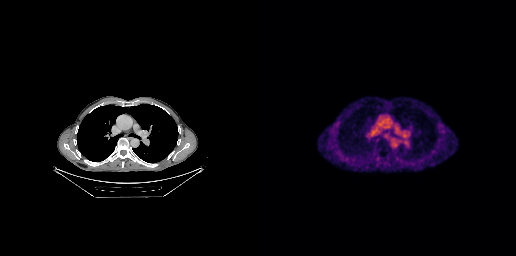
Coordinates are pixels of the whole 516×256 image, on the PET (right) panel. PSMA-avid tumor lesion bounding box (x0, y0)-(x1, y1): (431, 150)-(435, 152).